Two-panel axial: CT | PSMA PET, 18F-PSMA tracer. Slice 204 of 401. PET matrix 200×200, 4.1 mm in-plane voxel size.
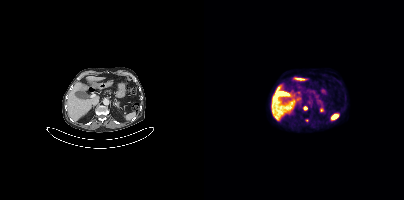
Coordinates are pixels of the whole 404×200 image, on the PET (right) panel. Small PSMA-avid foci (2 to 4 PET voxels across) near (center x, center y): (305, 108) / (306, 120).